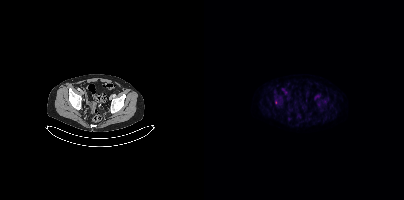
{"modality":"PSMA PET/CT","view":"axial","tracer":"[18F]PSMA-1007","image_size":[404,200],"boxes_on":"pet_panel","coord_format":"x0,y0,x1,y1","lesion_bboxes":[],"small_foci_centers":[[276,102]]}